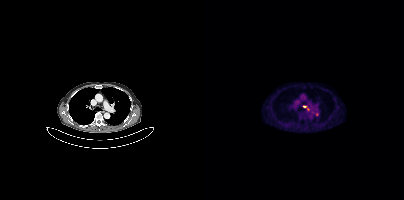
Coordinates are pixels of the whole 404×200 image, on the PET (right) panel. (showing 1 of 2 foci) PSMA-avid tumor lesion bounding box (x0,y0,x1,y1): [302,105,309,110].